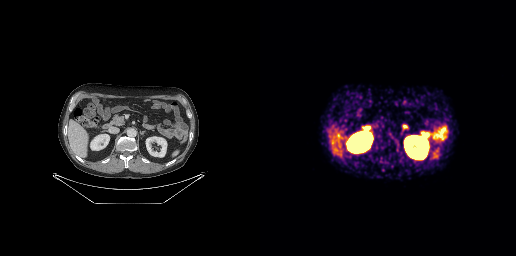
modality: PSMA PET/CT | tracer: 68Ga-PSMA | view: axial | PET matrix: 256×256
Negative for PSMA-avid disease on this slice.